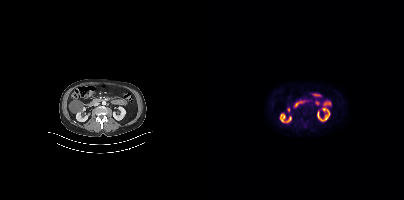
Left: CT. Right: PSMA PET, same axial level, 18F tracer. No PSMA-avid tumor lesions on this slice.